Two-panel axial: CT | PSMA PET, [18F]PSMA-1007 tracer.
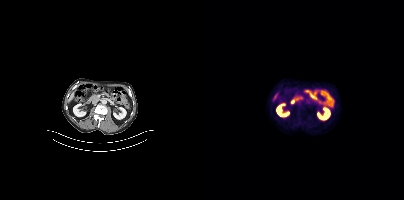
No tumor lesions annotated on this slice.